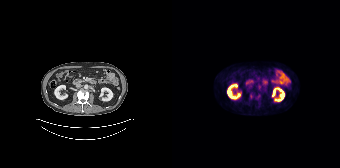
Technique: Paired axial CT (left) and PSMA PET (right), [18F]PSMA-1007 tracer. PET matrix 168×168, 4.1 mm in-plane voxel size.
Findings: Only PSMA-avid lesion pieces thinner than 2 PET voxels on this slice (not listed).